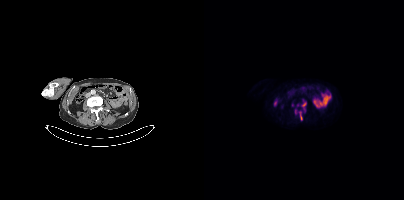
Coordinates are pixels of the whole 404×200 image, on the PET (right) panel. (showing 3 of 4 foci) PSMA-avid tumor lesion bounding boxes (x0, y0)-(x1, y1): (299, 111)-(302, 119) / (302, 103)-(305, 109). Small PSMA-avid focus (2 to 4 PET voxels across) near (center x, center y): (295, 111).